Paired axial CT (left) and PSMA PET (right), 18F tracer. Acquired on Siemens Biograph mCT Flow 20.
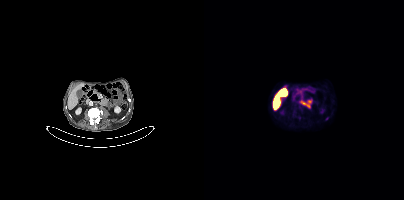
No tumor lesions annotated on this slice.